modality: PSMA PET/CT | tracer: 18F | view: axial
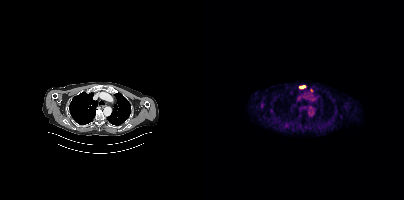
Coordinates are pixels of the whole 404×200 image, on the PET (right) panel. PSMA-avid tumor lesion bounding box (x0, y0)-(x1, y1): (299, 85)-(305, 88).